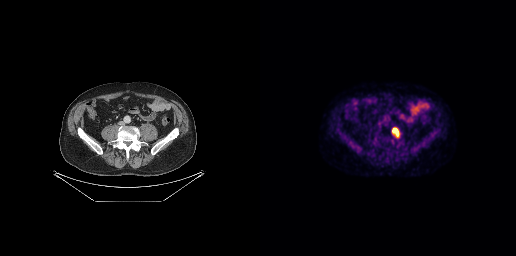
{"modality":"PSMA PET/CT","view":"axial","tracer":"[18F]PSMA-1007","image_size":[516,256],"boxes_on":"pet_panel","coord_format":"x0,y0,x1,y1","lesion_bboxes":[[393,128,397,134]]}